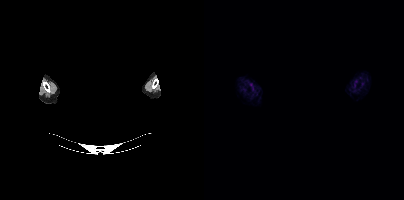
Technique: Paired axial CT (left) and PSMA PET (right), 18F tracer. acquired on Siemens Biograph mCT Flow 20. PET matrix 200×200, 4.1 mm in-plane voxel size.
Note: The face region was removed for patient privacy by blanking a rectangle over the head.
Findings: No tumor lesions annotated on this slice.